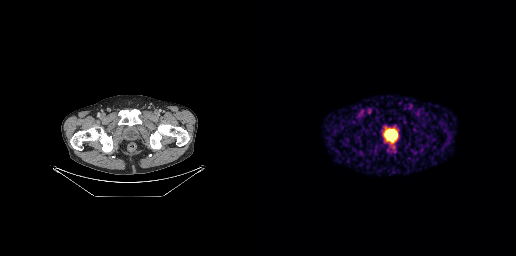
{"image_size":[516,256],"boxes_on":"pet_panel","coord_format":"x0,y0,x1,y1","lesion_bboxes":[[387,132,393,138]],"modality":"PSMA PET/CT","view":"axial","tracer":"68Ga"}